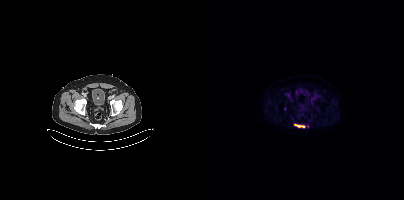
Coordinates are pixels of the whole 404×200 image, on the PET (right) panel. (showing 1 of 3 foci) PSMA-avid tumor lesion bounding box (x0, y0)-(x1, y1): (294, 124)-(305, 127).